- Two-panel axial: CT | PSMA PET, 18F tracer
- acquired on Siemens Biograph mCT Flow 20
- PET matrix 200×200, 4.1 mm in-plane voxel size
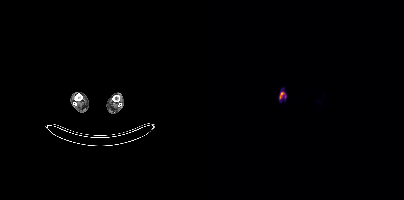
Findings: Coordinates are pixels of the whole 404×200 image, on the PET (right) panel. PSMA-avid tumor lesion bounding box (x1, y1, x2, y2): x1=279 y1=92 x2=285 y2=99.